modality: PSMA PET/CT | tracer: [68Ga]Ga-PSMA-11 | view: axial
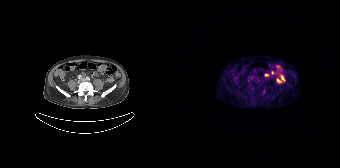
Only PSMA-avid lesion pieces thinner than 2 PET voxels on this slice (not listed).